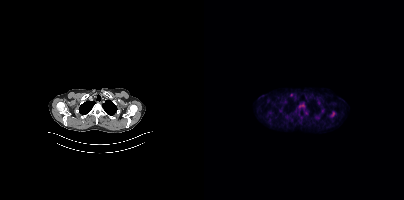
{"modality":"PSMA PET/CT","view":"axial","tracer":"18F-PSMA","image_size":[404,200],"boxes_on":"pet_panel","coord_format":"x0,y0,x1,y1","lesion_bboxes":[[330,111,335,117],[315,116,319,118]],"small_foci_centers":[[322,110]]}